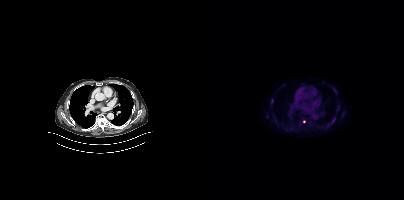
Findings: Only PSMA-avid lesion pieces thinner than 2 PET voxels on this slice (not listed).
Technique: Two-panel axial: CT | PSMA PET, [18F]PSMA-1007 tracer. slice position z = -974 mm.